modality: PSMA PET/CT | tracer: 18F-PSMA | view: axial
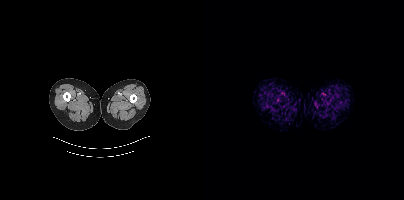
No tumor lesions annotated on this slice.